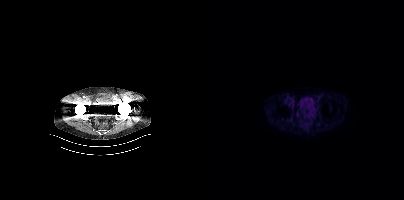
No PSMA-avid tumor lesions on this slice.